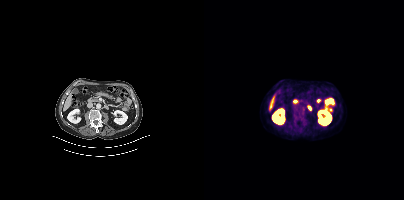
Coordinates are pixels of the whole 404×200 image, on the PET (right) panel. Small PSMA-avid focus (2 to 4 PET voxels across) near (center x, center y): (303, 110). Two-panel axial: CT | PSMA PET, [18F]PSMA-1007 tracer.